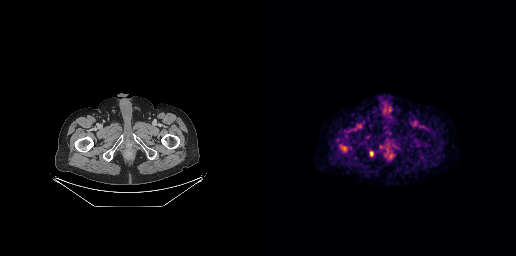
Coordinates are pixels of the whole 516×256 image, on the PET (right) panel. PSMA-avid tumor lesion bounding boxes (x1, y1, x2, y2): x1=340 y1=145 x2=346 y2=152 / x1=370 y1=151 x2=373 y2=156. Two-panel axial: CT | PSMA PET, 18F tracer. Acquired on GE Discovery 690. Slice position z = -733 mm. PET matrix 256×256, 2.7 mm in-plane voxel size.